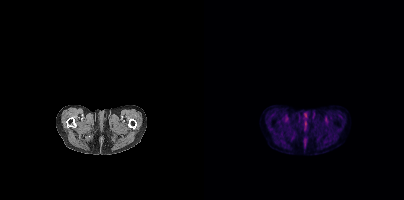
No PSMA-avid tumor lesions on this slice. Two-panel axial: CT | PSMA PET, [18F]PSMA-1007 tracer. Slice position z = -472 mm. PET matrix 200×200, 4.1 mm in-plane voxel size.